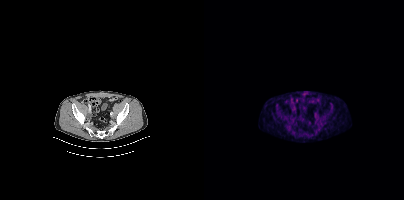
This slice has no annotated PSMA-avid lesion.